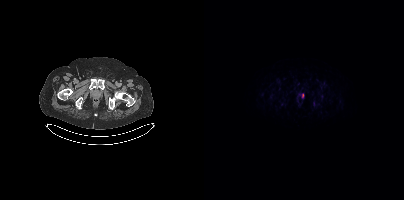
{"modality":"PSMA PET/CT","view":"axial","tracer":"18F-PSMA","image_size":[404,200],"boxes_on":"pet_panel","coord_format":"x0,y0,x1,y1","lesion_bboxes":[],"small_foci_centers":[[302,95]]}